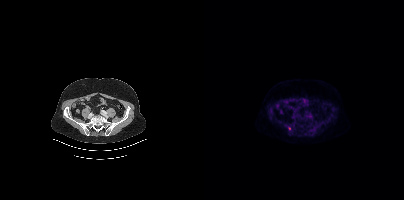
{"modality":"PSMA PET/CT","view":"axial","tracer":"18F-PSMA","image_size":[404,200],"boxes_on":"pet_panel","coord_format":"x0,y0,x1,y1","partial":true,"lesion_bboxes":[]}